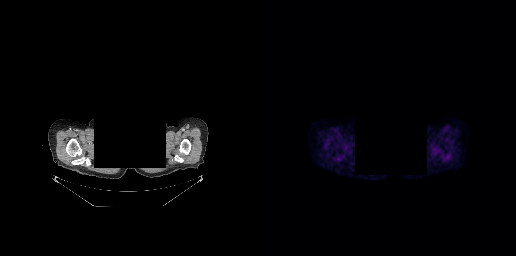
Findings: No tumor lesions annotated on this slice.
- any black rectangle over the head is a privacy mask, not anatomy
- Paired axial CT (left) and PSMA PET (right), 18F-PSMA tracer
- acquired on GE Discovery 690